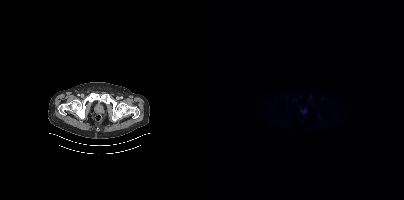
modality: PSMA PET/CT | tracer: 18F-PSMA | view: axial
This slice has no annotated PSMA-avid lesion.